Left: CT. Right: PSMA PET, same axial level, 18F-PSMA tracer. Acquired on Siemens Biograph mCT Flow 20. Slice position z = -356 mm.
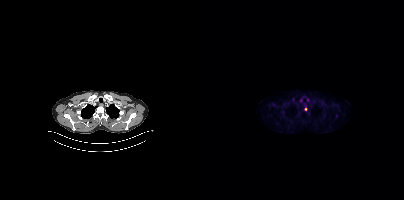
Coordinates are pixels of the whole 404×200 image, on the PET (right) panel. Small PSMA-avid focus (2 to 4 PET voxels across) near (center x, center y): (305, 109).